Technique: Paired axial CT (left) and PSMA PET (right), [18F]PSMA-1007 tracer.
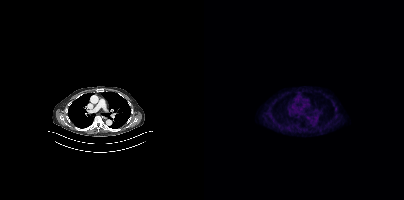
Findings: Only PSMA-avid lesion pieces thinner than 2 PET voxels on this slice (not listed).